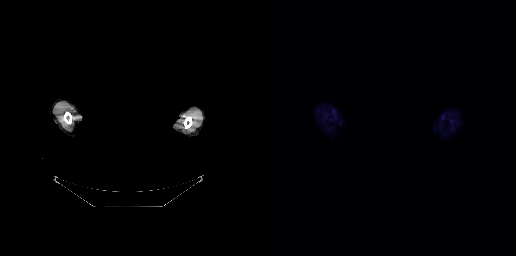
Paired axial CT (left) and PSMA PET (right), 18F-PSMA tracer. Acquired on GE Discovery 690. Any black rectangle over the head is a privacy mask, not anatomy. No PSMA-avid tumor lesions on this slice.